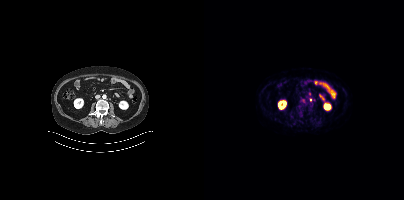
Paired axial CT (left) and PSMA PET (right), 18F tracer. Slice position z = -130 mm. PET matrix 200×200, 4.1 mm in-plane voxel size. Coordinates are pixels of the whole 404×200 image, on the PET (right) panel. Small PSMA-avid focus (2 to 4 PET voxels across) near (center x, center y): (310, 99).